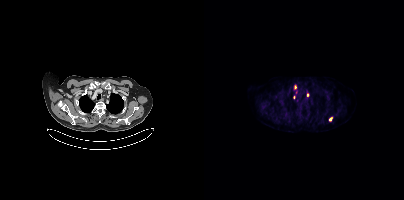
Coordinates are pixels of the whole 404×200 image, on the PET (right) panel. (showing 1 of 2 foci) Small PSMA-avid focus (2 to 4 PET voxels across) near (center x, center y): (330, 119).